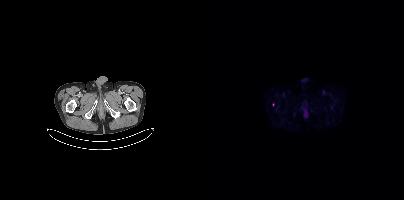
{"image_size":[404,200],"boxes_on":"pet_panel","coord_format":"x0,y0,x1,y1","lesion_bboxes":[[304,110,308,117]],"small_foci_centers":[[273,104]],"modality":"PSMA PET/CT","view":"axial","tracer":"18F"}